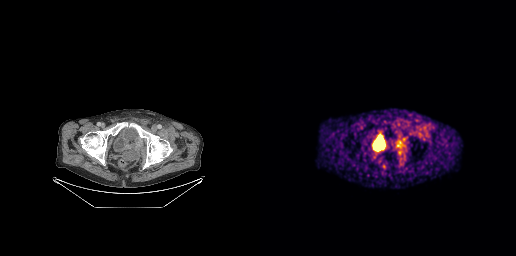
{"modality":"PSMA PET/CT","view":"axial","tracer":"[68Ga]Ga-PSMA-11","image_size":[516,256],"boxes_on":"pet_panel","coord_format":"x0,y0,x1,y1","lesion_bboxes":[[398,139,403,143]]}